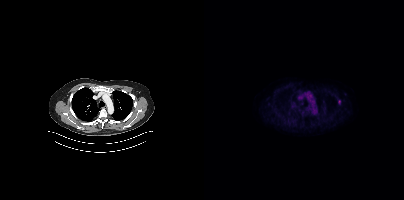
{"image_size":[404,200],"boxes_on":"pet_panel","coord_format":"x0,y0,x1,y1","lesion_bboxes":[],"small_foci_centers":[[339,101]],"modality":"PSMA PET/CT","view":"axial","tracer":"18F-PSMA"}